Paired axial CT (left) and PSMA PET (right), [18F]PSMA-1007 tracer.
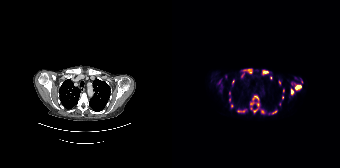
Coordinates are pixels of the whole 340×168 image, on the PET (right) panel. (showing 15 of 25 foci) PSMA-avid tumor lesion bounding boxes (x0,y0,x1,y1): [294,83,301,90] [243,69,252,73] [262,70,268,74] [238,109,246,112] [252,95,258,100] [291,88,294,95] [253,108,258,112] [257,102,259,106] [272,111,276,113] [241,73,244,77]. Small PSMA-avid foci (2 to 4 PET voxels across) near (center x, center y): (262, 111) (251, 103) (233, 81) (283, 90) (279, 82).